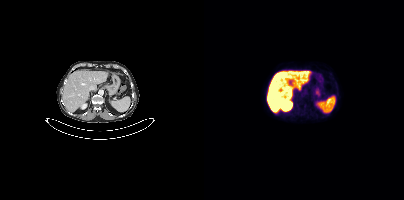
{"modality":"PSMA PET/CT","view":"axial","tracer":"[18F]PSMA-1007","image_size":[404,200],"boxes_on":"pet_panel","coord_format":"x0,y0,x1,y1","psma_avid_lesions":false}